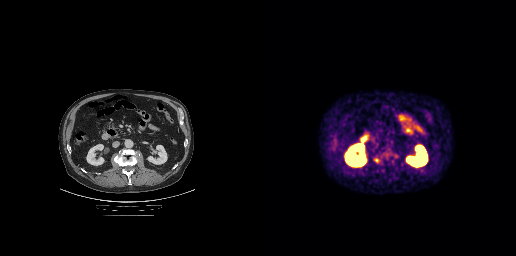
Coordinates are pixels of the whole 516×256 image, on the PET (right) panel. PSMA-avid tumor lesion bounding boxes:
| # | x0 | y0 | x1 | y1 |
|---|---|---|---|---|
| 1 | 373 | 157 | 379 | 163 |
Left: CT. Right: PSMA PET, same axial level, [18F]PSMA-1007 tracer. Slice 130 of 263.